Left: CT. Right: PSMA PET, same axial level, 18F-PSMA tracer. Acquired on Siemens Biograph 64-4R TruePoint. PET matrix 168×168, 4.1 mm in-plane voxel size.
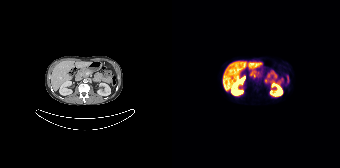
This slice has no annotated PSMA-avid lesion.